Technique: Two-panel axial: CT | PSMA PET, [18F]PSMA-1007 tracer. acquired on GE Discovery 690.
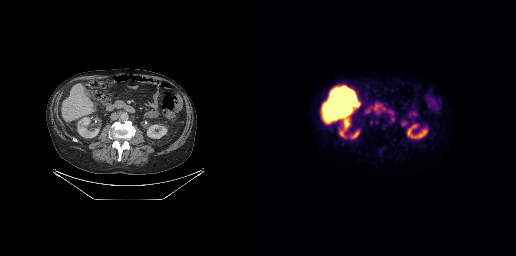
Findings: Only PSMA-avid lesion pieces thinner than 2 PET voxels on this slice (not listed).